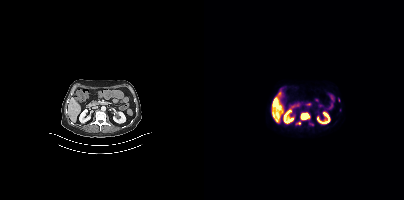
{"modality":"PSMA PET/CT","view":"axial","tracer":"18F","image_size":[404,200],"boxes_on":"pet_panel","coord_format":"x0,y0,x1,y1","partial":true,"lesion_bboxes":[[301,113,309,119],[273,100,277,105],[309,123,313,125]],"small_foci_centers":[[299,123]]}